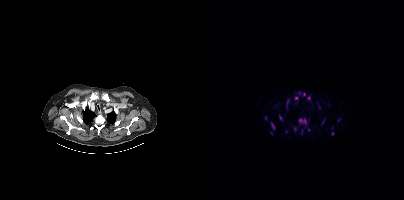
Coordinates are pixels of the whole 404×200 image, on the PET (right) panel. (showing 15 of 18 foci) PSMA-avid tumor lesion bounding boxes (x0, y0)-(x1, y1): (298, 118)-(306, 124) | (270, 122)-(275, 129) | (286, 99)-(289, 107) | (294, 96)-(298, 100) | (307, 96)-(310, 101) | (294, 126)-(296, 131) | (321, 119)-(325, 124). Small PSMA-avid foci (2 to 4 PET voxels across) near (center x, center y): (304, 94) | (266, 118) | (332, 133) | (299, 92) | (339, 119) | (286, 131) | (308, 130) | (271, 132).